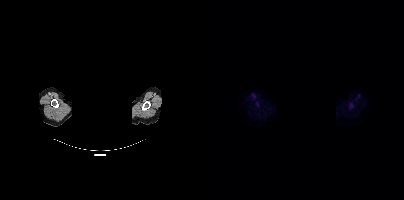
Coordinates are pixels of the whole 404×200 image, on the PET (right) panel. PSMA-avid tumor lesion bounding box (x0, y0)-(x1, y1): (348, 104)-(353, 108). The head region is masked for de-identification. Left: CT. Right: PSMA PET, same axial level, [18F]PSMA-1007 tracer. PET matrix 200×200, 4.1 mm in-plane voxel size.